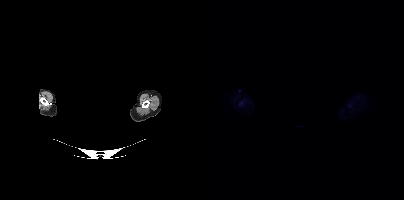
Findings: Coordinates are pixels of the whole 404×200 image, on the PET (right) panel. Small PSMA-avid focus (2 to 4 PET voxels across) near (center x, center y): (241, 103).
- Paired axial CT (left) and PSMA PET (right), [18F]PSMA-1007 tracer
- slice position z = -744 mm
- PET matrix 200×200, 4.1 mm in-plane voxel size
- a rectangular block over the head has been blanked out for de-identification